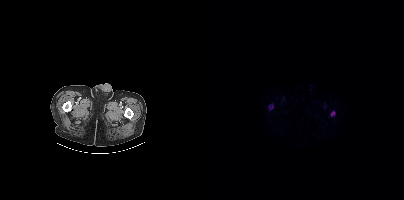
Technique: Left: CT. Right: PSMA PET, same axial level, [18F]PSMA-1007 tracer. PET matrix 200×200, 4.1 mm in-plane voxel size.
Findings: Coordinates are pixels of the whole 404×200 image, on the PET (right) panel. PSMA-avid tumor lesion bounding boxes (x1, y1, x2, y2): x1=331 y1=111 x2=335 y2=116 / x1=269 y1=104 x2=273 y2=109.